Paired axial CT (left) and PSMA PET (right), [68Ga]Ga-PSMA-11 tracer. Acquired on Siemens Biograph mCT Flow 20. Slice position z = 832 mm. PET matrix 200×200, 4.1 mm in-plane voxel size.
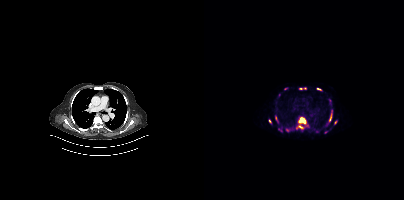
Coordinates are pixels of the whole 404×200 image, on the PET (right) panel. PSMA-avid tumor lesion bounding boxes (partial; 2 more foci not listed):
| # | x0 | y0 | x1 | y1 |
|---|---|---|---|---|
| 1 | 296 | 117 | 306 | 129 |
| 2 | 330 | 110 | 332 | 118 |
| 3 | 329 | 100 | 331 | 105 |
| 4 | 285 | 128 | 289 | 132 |
| 5 | 275 | 117 | 278 | 122 |
| 6 | 334 | 120 | 337 | 124 |
| 7 | 300 | 87 | 305 | 89 |
| 8 | 317 | 88 | 321 | 90 |
Small PSMA-avid foci (2 to 4 PET voxels across) near (center x, center y): (270, 121); (285, 88).